- Left: CT. Right: PSMA PET, same axial level, 18F-PSMA tracer
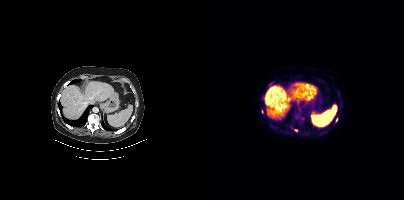
Findings: Coordinates are pixels of the whole 404×200 image, on the PET (right) panel. Small PSMA-avid foci (2 to 4 PET voxels across) near (center x, center y): (295, 130) | (336, 119) | (262, 111).